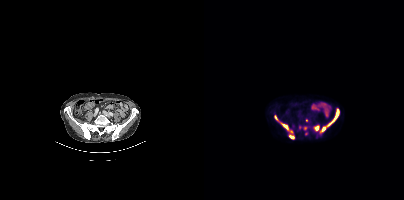
- Left: CT. Right: PSMA PET, same axial level, 18F-PSMA tracer
- slice position z = -303 mm
Findings: Coordinates are pixels of the whole 404×200 image, on the PET (right) panel. (showing 8 of 10 foci) PSMA-avid tumor lesion bounding boxes (x0,y0,x1,y1): [328,109,338,125]; [280,122,293,133]; [320,127,325,133]; [314,126,318,130]; [289,135,294,138]; [275,115,278,120]. Small PSMA-avid foci (2 to 4 PET voxels across) near (center x, center y): (306, 133); (306, 120).